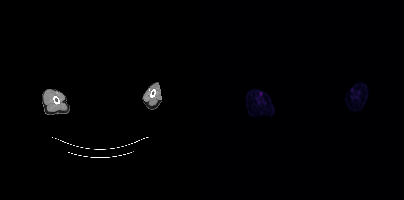
{"modality":"PSMA PET/CT","view":"axial","tracer":"18F-PSMA","image_size":[404,200],"boxes_on":"pet_panel","coord_format":"x0,y0,x1,y1","redaction":"rectangular block over head set to black","psma_avid_lesions":false}